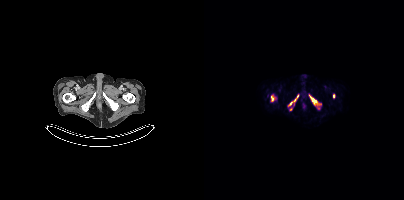
Findings: Coordinates are pixels of the whole 404×200 image, on the PET (right) panel. (showing 6 of 7 foci) PSMA-avid tumor lesion bounding boxes (x0,y0,x1,y1): [309,95,321,105]; [271,96,274,101]; [294,95,298,101]. Small PSMA-avid foci (2 to 4 PET voxels across) near (center x, center y): (290, 103); (333, 96); (290, 109).
- Paired axial CT (left) and PSMA PET (right), 18F-PSMA tracer
- slice position z = -1025 mm
- PET matrix 200×200, 4.1 mm in-plane voxel size